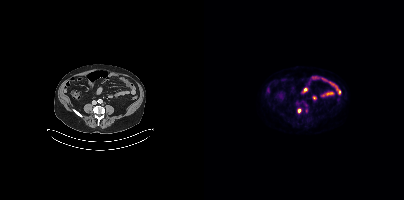
{"modality":"PSMA PET/CT","view":"axial","tracer":"[18F]PSMA-1007","image_size":[404,200],"boxes_on":"pet_panel","coord_format":"x0,y0,x1,y1","lesion_bboxes":[[297,108,301,113]]}